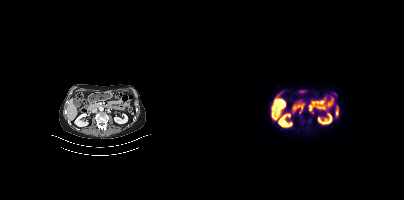
Coordinates are pixels of the whole 404×200 image, on the PET (right) panel. PSMA-avid tumor lesion bounding box (x0,y0,x1,y1): [299,108,302,113].